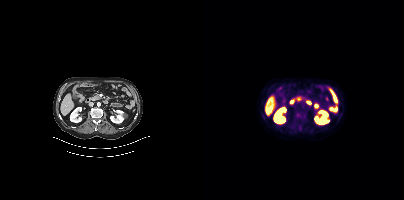
This slice has no annotated PSMA-avid lesion.